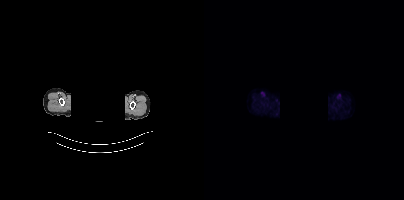
{"modality":"PSMA PET/CT","view":"axial","tracer":"18F","image_size":[404,200],"boxes_on":"pet_panel","coord_format":"x0,y0,x1,y1","psma_avid_lesions":false,"deidentification":"face masked with black rectangle"}